Paired axial CT (left) and PSMA PET (right), 18F-PSMA tracer.
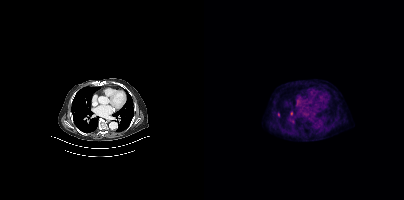
Coordinates are pixels of the whole 404×200 image, on the PET (right) panel. (showing 1 of 2 foci) Small PSMA-avid focus (2 to 4 PET voxels across) near (center x, center y): (278, 114).